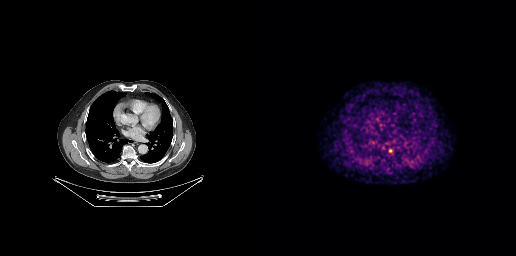
{"modality":"PSMA PET/CT","view":"axial","tracer":"68Ga","image_size":[516,256],"boxes_on":"pet_panel","coord_format":"x0,y0,x1,y1","lesion_bboxes":[],"small_foci_centers":[[390,150]]}